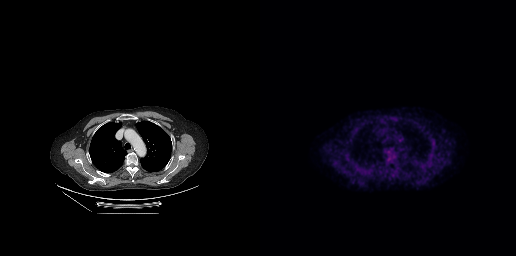
Paired axial CT (left) and PSMA PET (right), 18F-PSMA tracer. Slice position z = -179 mm. PET matrix 256×256, 2.7 mm in-plane voxel size. Negative for PSMA-avid disease on this slice.